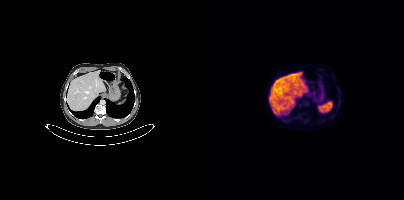
Paired axial CT (left) and PSMA PET (right), 18F tracer. Negative for PSMA-avid disease on this slice.